- Two-panel axial: CT | PSMA PET, 18F-PSMA tracer
- slice position z = -751 mm
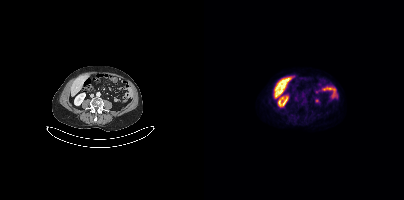
Findings: No tumor lesions annotated on this slice.